Head region blanked for anonymization (face removed).
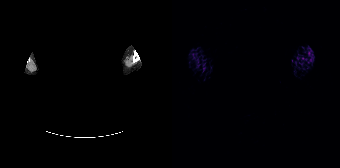
This slice has no annotated PSMA-avid lesion.